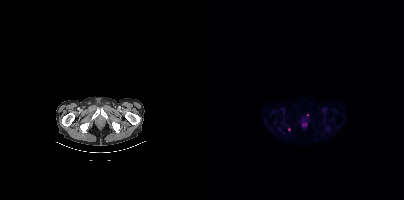
Coordinates are pixels of the whole 404×200 image, on the PET (right) panel. Small PSMA-avid focus (2 to 4 PET voxels across) near (center x, center y): (288, 129).
modality: PSMA PET/CT | tracer: 18F-PSMA | view: axial